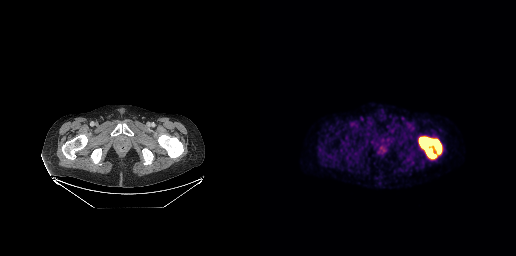
Coordinates are pixels of the whole 516×256 image, on the PET (right) panel. PSMA-avid tumor lesion bounding box (x0,y0,x1,y1): [419,136,441,158].
modality: PSMA PET/CT | tracer: 18F | view: axial